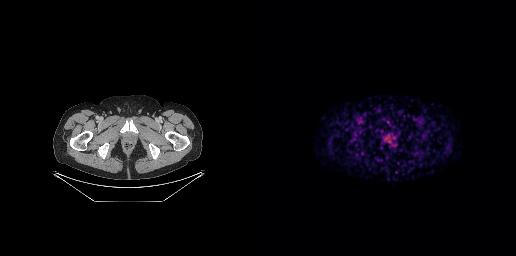
{"modality":"PSMA PET/CT","view":"axial","tracer":"68Ga","image_size":[516,256],"boxes_on":"pet_panel","coord_format":"x0,y0,x1,y1","lesion_bboxes":[],"small_foci_centers":[[391,142]]}